Two-panel axial: CT | PSMA PET, 18F-PSMA tracer. PET matrix 200×200, 4.1 mm in-plane voxel size.
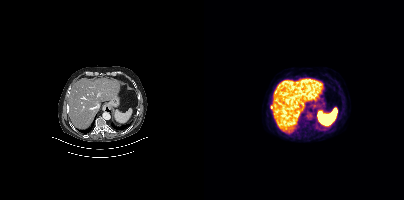
Coordinates are pixels of the whole 404×200 image, on the PET (right) panel. Small PSMA-avid focus (2 to 4 PET voxels across) near (center x, center y): (271, 106).